Technique: Paired axial CT (left) and PSMA PET (right), 18F-PSMA tracer. acquired on Siemens Biograph mCT Flow 20. slice position z = -1072 mm.
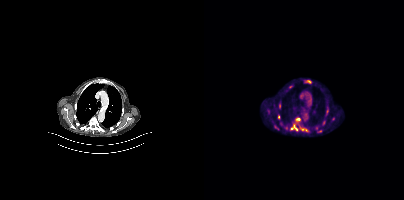
Findings: Coordinates are pixels of the whole 404×200 image, on the PET (right) panel. PSMA-avid tumor lesion bounding boxes (x0,y0,x1,y1): [293,120,300,128], [284,125,288,129], [274,125,279,130], [288,85,292,88], [278,114,280,119], [279,103,280,108]. Small PSMA-avid foci (2 to 4 PET voxels across) near (center x, center y): (316, 127), (320, 131), (286, 90), (268, 111).